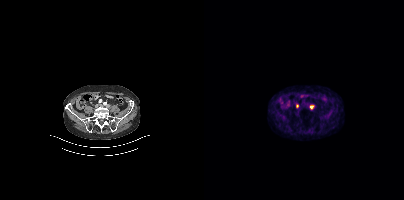
{"image_size":[404,200],"boxes_on":"pet_panel","coord_format":"x0,y0,x1,y1","lesion_bboxes":[],"small_foci_centers":[[311,107],[297,106]],"modality":"PSMA PET/CT","view":"axial","tracer":"68Ga"}